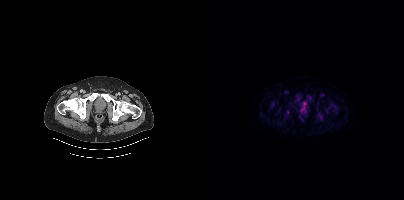
Coordinates are pixels of the whole 404×200 image, on the PET (right) panel. (showing 10 of 12 foci) PSMA-avid tumor lesion bounding boxes (x0,y0,x1,y1): [300,109,306,113]; [270,101,274,106]; [317,114,322,119]; [306,95,311,100]; [278,107,282,111]; [288,101,292,105]; [297,97,300,101]. Small PSMA-avid foci (2 to 4 PET voxels across) near (center x, center y): (286, 114); (329, 104); (327, 108).